Left: CT. Right: PSMA PET, same axial level, [18F]PSMA-1007 tracer. Slice position z = -983 mm. PET matrix 200×200, 4.1 mm in-plane voxel size.
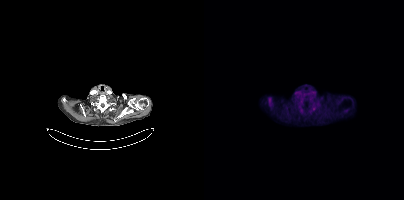
No tumor lesions annotated on this slice.